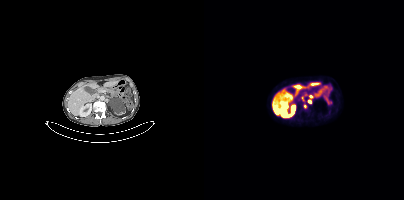
{"modality":"PSMA PET/CT","view":"axial","tracer":"18F","image_size":[404,200],"boxes_on":"pet_panel","coord_format":"x0,y0,x1,y1","lesion_bboxes":[],"small_foci_centers":[[309,101],[303,99],[311,96],[305,106]]}